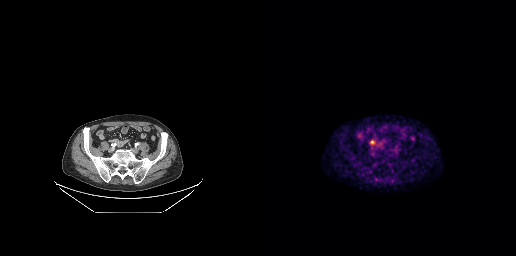
Coordinates are pixels of the whole 516×256 image, on the PET (right) panel. PSMA-avid tumor lesion bounding box (x1, y1, x2, y2): x1=370 y1=140 x2=374 y2=144.